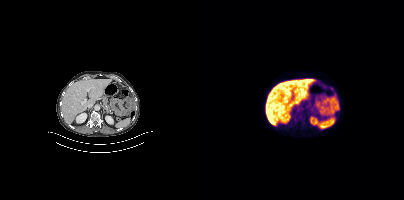
No tumor lesions annotated on this slice.
modality: PSMA PET/CT | tracer: 18F | view: axial